Left: CT. Right: PSMA PET, same axial level, [18F]PSMA-1007 tracer. Slice 83 of 387. PET matrix 200×200, 4.1 mm in-plane voxel size.
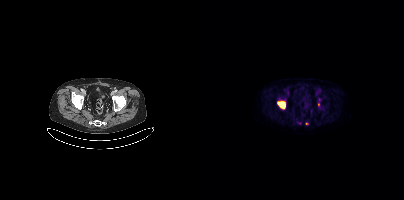
Coordinates are pixels of the whole 404×200 image, on the PET (right) panel. (showing 2 of 3 foci) PSMA-avid tumor lesion bounding box (x0, y0)-(x1, y1): (277, 101)-(285, 108). Small PSMA-avid focus (2 to 4 PET voxels across) near (center x, center y): (306, 123).